Technique: Paired axial CT (left) and PSMA PET (right), 18F tracer. acquired on Siemens Biograph mCT Flow 20. slice 35 of 429. PET matrix 200×200, 4.1 mm in-plane voxel size.
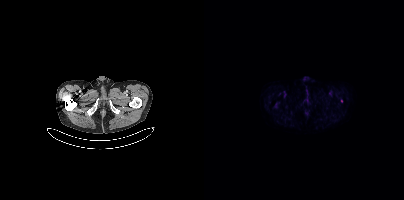
Findings: Coordinates are pixels of the whole 404×200 image, on the PET (right) panel. Small PSMA-avid focus (2 to 4 PET voxels across) near (center x, center y): (341, 101).